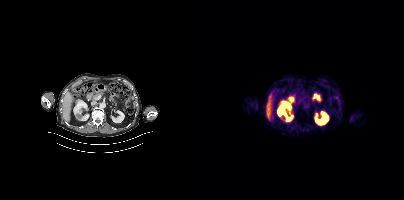
modality: PSMA PET/CT | tracer: 18F-PSMA | view: axial | PET matrix: 200×200
No PSMA-avid tumor lesions on this slice.